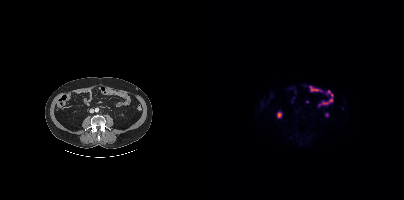
Findings: No tumor lesions annotated on this slice.
- Two-panel axial: CT | PSMA PET, [18F]PSMA-1007 tracer
- acquired on Siemens Biograph mCT Flow 20
- slice 144 of 417
- PET matrix 200×200, 4.1 mm in-plane voxel size